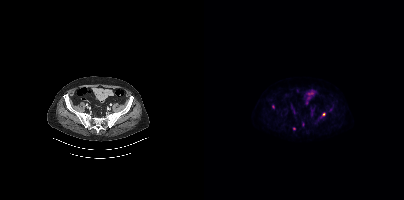
Technique: Paired axial CT (left) and PSMA PET (right), 18F tracer. slice position z = -1346 mm.
Findings: Coordinates are pixels of the whole 404×200 image, on the PET (right) panel. (showing 3 of 4 foci) PSMA-avid tumor lesion bounding box (x1, y1, x2, y2): x1=302 y1=122 x2=304 y2=126. Small PSMA-avid foci (2 to 4 PET voxels across) near (center x, center y): (273, 106) / (323, 114).